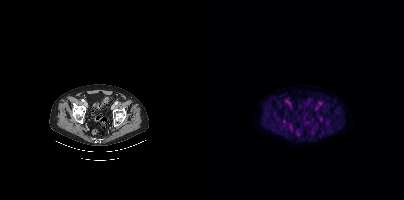
Technique: Paired axial CT (left) and PSMA PET (right), 18F-PSMA tracer. acquired on Siemens Biograph mCT Flow 20.
Findings: Negative for PSMA-avid disease on this slice.